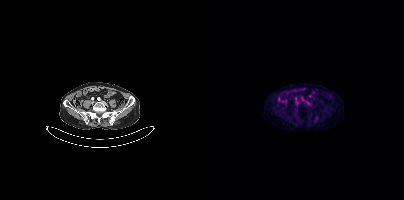
This slice has no annotated PSMA-avid lesion. Two-panel axial: CT | PSMA PET, [18F]PSMA-1007 tracer. Acquired on Siemens Biograph mCT Flow 20. PET matrix 200×200, 4.1 mm in-plane voxel size.